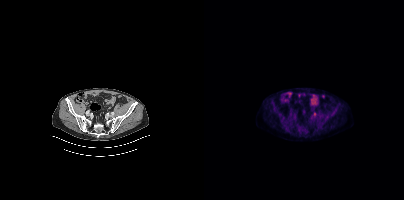
modality: PSMA PET/CT | tracer: [18F]PSMA-1007 | view: axial | PET matrix: 200×200
Coordinates are pixels of the whole 404×200 image, on the PET (right) panel. Small PSMA-avid focus (2 to 4 PET voxels across) near (center x, center y): (314, 114).